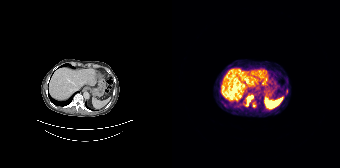
Coordinates are pixels of the whole 340×168 image, on the PET (right) panel. (showing 3 of 4 foci) PSMA-avid tumor lesion bounding boxes (x0,y0,x1,y1): [247,96,250,100] [245,102,249,106]. Small PSMA-avid focus (2 to 4 PET voxels across) near (center x, center y): (255, 104).